- Left: CT. Right: PSMA PET, same axial level, 18F tracer
- slice 131 of 452
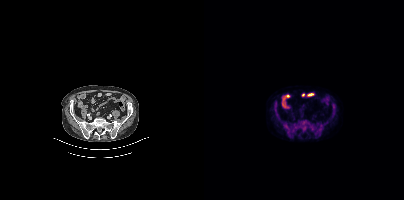
Findings: Coordinates are pixels of the whole 404×200 image, on the PET (right) panel. PSMA-avid tumor lesion bounding boxes (x1, y1, x2, y2): x1=332 y1=104 x2=335 y2=113; x1=274 y1=104 x2=277 y2=115.